Paired axial CT (left) and PSMA PET (right), 68Ga tracer.
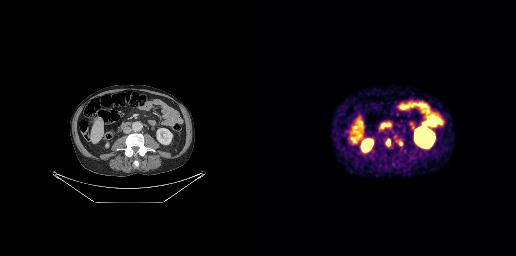
Coordinates are pixels of the whole 516×256 image, on the PET (right) panel. PSMA-avid tumor lesion bounding boxes:
| # | x0 | y0 | x1 | y1 |
|---|---|---|---|---|
| 1 | 396 | 139 | 403 | 146 |
| 2 | 388 | 138 | 391 | 147 |
Small PSMA-avid focus (2 to 4 PET voxels across) near (center x, center y): (395, 136).